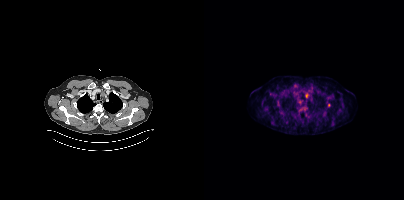
Paired axial CT (left) and PSMA PET (right), 18F tracer. Slice 362 of 454. PET matrix 200×200, 4.1 mm in-plane voxel size. Coordinates are pixels of the whole 404×200 image, on the PET (right) panel. (showing 2 of 3 foci) Small PSMA-avid foci (2 to 4 PET voxels across) near (center x, center y): (306, 95) | (329, 104).